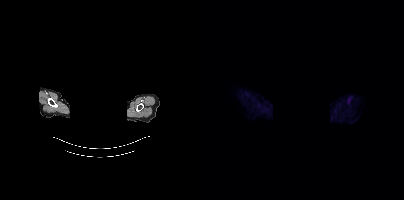
De-identified by setting a box covering the face to black before release. Paired axial CT (left) and PSMA PET (right), 18F-PSMA tracer. Acquired on Siemens Biograph mCT Flow 20. Slice position z = -844 mm. PET matrix 200×200, 4.1 mm in-plane voxel size. Negative for PSMA-avid disease on this slice.